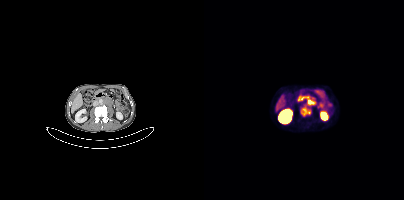
{"modality":"PSMA PET/CT","view":"axial","tracer":"[68Ga]Ga-PSMA-11","image_size":[404,200],"boxes_on":"pet_panel","coord_format":"x0,y0,x1,y1","lesion_bboxes":[[300,96,315,116]]}